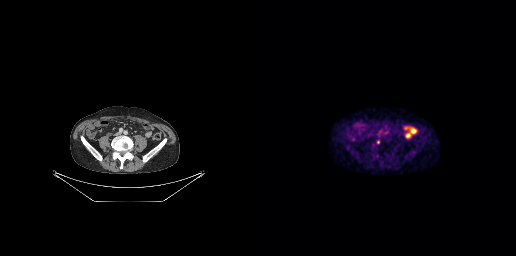
Findings: Coordinates are pixels of the whole 516×256 image, on the PET (right) panel. Small PSMA-avid focus (2 to 4 PET voxels across) near (center x, center y): (378, 141).
- Paired axial CT (left) and PSMA PET (right), [18F]PSMA-1007 tracer
- acquired on GE Discovery 690
- slice 105 of 263